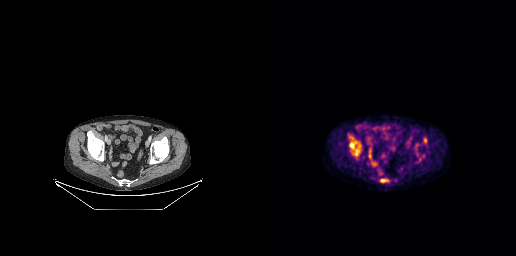
Coordinates are pixels of the whole 516×256 image, on the PET (right) panel. PSMA-avid tumor lesion bounding boxes (partial; 1 more focus not listed):
| # | x0 | y0 | x1 | y1 |
|---|---|---|---|---|
| 1 | 349 | 135 | 361 | 156 |
| 2 | 380 | 179 | 388 | 182 |
| 3 | 424 | 138 | 426 | 143 |
Small PSMA-avid foci (2 to 4 PET voxels across) near (center x, center y): (417, 145); (423, 155).
Paired axial CT (left) and PSMA PET (right), [18F]PSMA-1007 tracer. Acquired on GE Discovery 690.